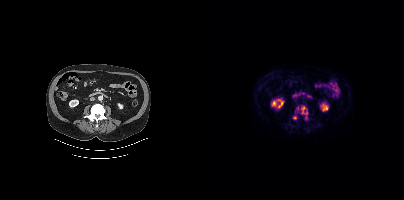
{"image_size":[404,200],"boxes_on":"pet_panel","coord_format":"x0,y0,x1,y1","partial":true,"lesion_bboxes":[[301,106,307,114]],"small_foci_centers":[[294,117]],"modality":"PSMA PET/CT","view":"axial","tracer":"18F-PSMA"}